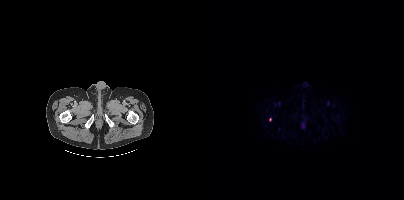
Coordinates are pixels of the whole 404×200 image, on the PET (right) panel. Small PSMA-avid focus (2 to 4 PET voxels across) near (center x, center y): (270, 119).